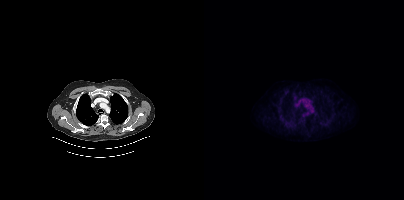
Two-panel axial: CT | PSMA PET, 18F-PSMA tracer. Slice position z = -1011 mm. PET matrix 200×200, 4.1 mm in-plane voxel size. Negative for PSMA-avid disease on this slice.